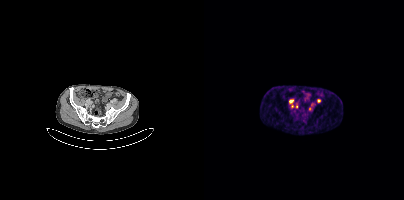
{"modality":"PSMA PET/CT","view":"axial","tracer":"68Ga","image_size":[404,200],"boxes_on":"pet_panel","coord_format":"x0,y0,x1,y1","partial":true,"lesion_bboxes":[[289,99,293,103]],"small_foci_centers":[[318,100],[296,106],[292,106],[309,108]]}